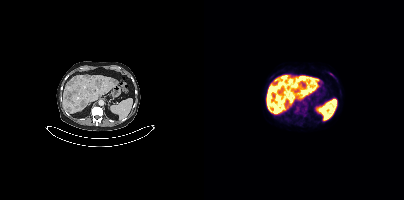
Coordinates are pixels of the whole 404×200 image, on the PET (right) panel. PSMA-avid tumor lesion bounding boxes (x0,y0,x1,y1): [270,107,279,113]; [295,76,304,83]; [270,98,274,103]; [329,73,334,76].
modality: PSMA PET/CT | tracer: 18F-PSMA | view: axial | PET matrix: 200×200